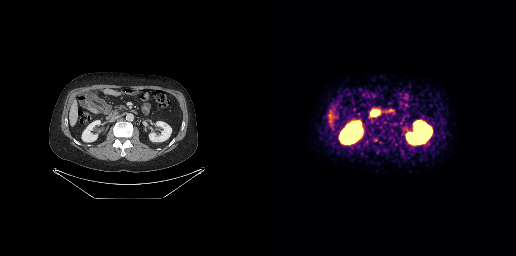
- Left: CT. Right: PSMA PET, same axial level, 68Ga-PSMA tracer
- acquired on GE Discovery 690
Findings: This slice has no annotated PSMA-avid lesion.